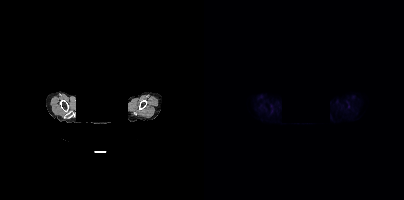
Findings: No PSMA-avid tumor lesions on this slice.
- the face region was removed for patient privacy by blanking a rectangle over the head
- Paired axial CT (left) and PSMA PET (right), [18F]PSMA-1007 tracer
- slice 354 of 401